Technique: Paired axial CT (left) and PSMA PET (right), 68Ga-PSMA tracer. slice position z = -569 mm. PET matrix 200×200, 4.1 mm in-plane voxel size.
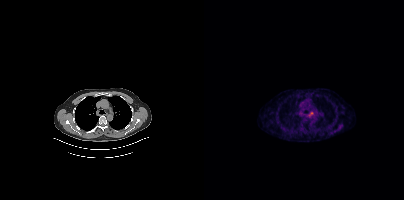
Findings: Coordinates are pixels of the whole 404×200 image, on the PET (right) panel. Small PSMA-avid focus (2 to 4 PET voxels across) near (center x, center y): (311, 113).